Left: CT. Right: PSMA PET, same axial level, [18F]PSMA-1007 tracer. Acquired on Siemens Biograph mCT Flow 20. PET matrix 200×200, 4.1 mm in-plane voxel size.
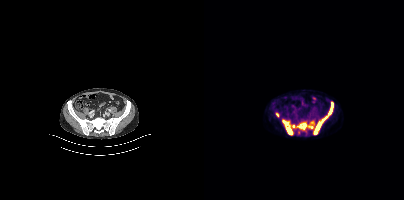
Coordinates are pixels of the whole 404×200 image, on the PET (right) panel. PSMA-avid tumor lesion bounding boxes (partial; 1 more focus not listed):
| # | x0 | y0 | x1 | y1 |
|---|---|---|---|---|
| 1 | 314 | 103 | 333 | 134 |
| 2 | 292 | 121 | 314 | 130 |
| 3 | 282 | 120 | 292 | 134 |
Small PSMA-avid focus (2 to 4 PET voxels across) near (center x, center y): (277, 114).